Left: CT. Right: PSMA PET, same axial level, 68Ga-PSMA tracer. PET matrix 200×200, 4.1 mm in-plane voxel size.
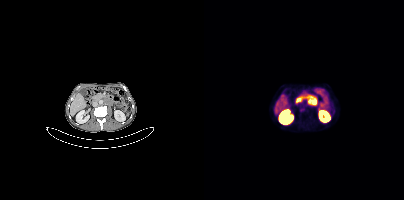
Coordinates are pixels of the whole 404×200 image, on the PET (right) panel. PSMA-avid tumor lesion bounding box (x0,y0,x1,y1): [304,95,317,105].